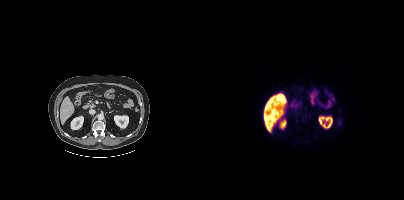
{"modality":"PSMA PET/CT","view":"axial","tracer":"18F","image_size":[404,200],"boxes_on":"pet_panel","coord_format":"x0,y0,x1,y1","psma_avid_lesions":false}